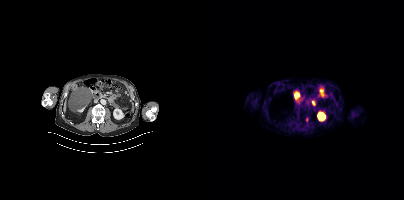
Coordinates are pixels of the whole 404×200 image, on the PET (right) panel. Small PSMA-avid focus (2 to 4 PET voxels across) near (center x, center y): (306, 119).